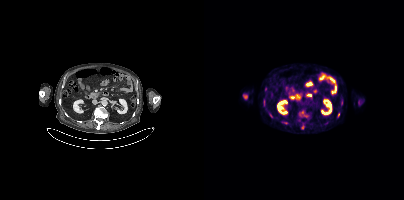
Coordinates are pixels of the whole 404×200 image, on the PET (right) panel. (showing 6 of 8 foci) PSMA-avid tumor lesion bounding boxes (x1, y1, x2, y2): x1=301 y1=124 x2=304 y2=129; x1=281 y1=121 x2=285 y2=123; x1=341 y1=100 x2=342 y2=104. Small PSMA-avid foci (2 to 4 PET voxels across) near (center x, center y): (270, 114); (338, 114); (265, 89).